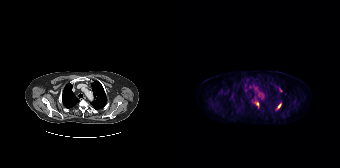
{"image_size":[340,168],"boxes_on":"pet_panel","coord_format":"x0,y0,x1,y1","partial":true,"lesion_bboxes":[[279,88,282,92],[254,101,258,104]],"small_foci_centers":[[279,105]],"modality":"PSMA PET/CT","view":"axial","tracer":"18F"}